Paired axial CT (left) and PSMA PET (right), 18F tracer. PET matrix 200×200, 4.1 mm in-plane voxel size.
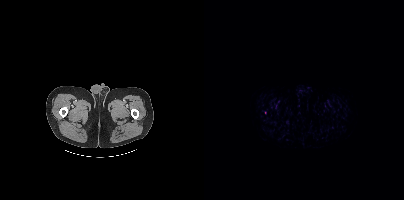
Coordinates are pixels of the whole 404×200 image, on the PET (right) panel. Small PSMA-avid focus (2 to 4 PET voxels across) near (center x, center y): (265, 112).